Technique: Paired axial CT (left) and PSMA PET (right), [18F]PSMA-1007 tracer. PET matrix 200×200, 4.1 mm in-plane voxel size.
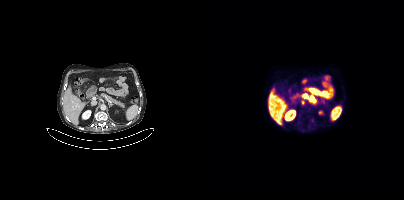
Findings: Coordinates are pixels of the whole 404×200 image, on the PET (right) panel. PSMA-avid tumor lesion bounding box (x1, y1, x2, y2): x1=301 y1=100 x2=304 y2=104.